Two-panel axial: CT | PSMA PET, 18F tracer.
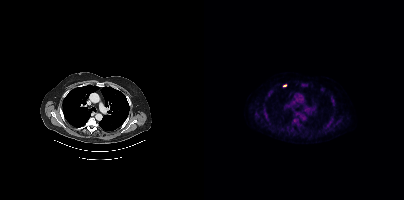
Coordinates are pixels of the whole 404×200 image, on the PET (right) panel. (showing 1 of 2 foci) Small PSMA-avid focus (2 to 4 PET voxels across) near (center x, center y): (284, 85).